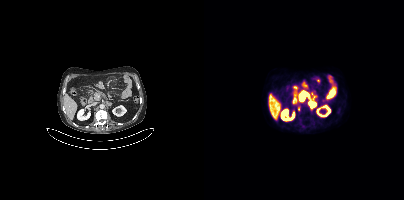
Two-panel axial: CT | PSMA PET, [18F]PSMA-1007 tracer.
Coordinates are pixels of the whole 404×200 image, on the PET (right) panel. PSMA-avid tumor lesion bounding boxes (partial; 1 more focus not listed):
| # | x0 | y0 | x1 | y1 |
|---|---|---|---|---|
| 1 | 299 | 91 | 308 | 100 |
| 2 | 308 | 101 | 316 | 108 |
| 3 | 298 | 106 | 300 | 110 |
Small PSMA-avid focus (2 to 4 PET voxels across) near (center x, center y): (314, 96).